Technique: Paired axial CT (left) and PSMA PET (right), [18F]PSMA-1007 tracer. acquired on Siemens Biograph mCT Flow 20.
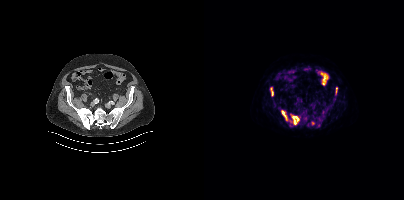
Findings: Coordinates are pixels of the whole 404×200 image, on the PET (right) panel. (showing 5 of 6 foci) PSMA-avid tumor lesion bounding boxes (x0,y0,x1,y1): [292,116,299,124], [316,118,322,125], [281,110,290,123], [335,88,337,92], [271,89,273,95].